- Paired axial CT (left) and PSMA PET (right), 18F tracer
- slice position z = -856 mm
- facial anatomy redacted by setting a rectangular region of the head to black
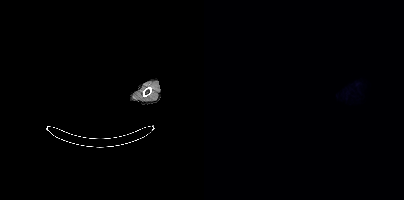
Findings: No tumor lesions annotated on this slice.